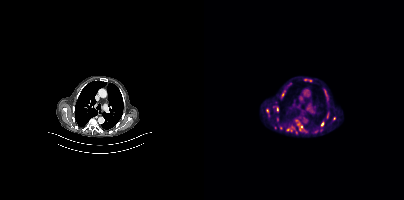
modality: PSMA PET/CT | tracer: [18F]PSMA-1007 | view: axial
Coordinates are pixels of the whole 404×200 image, on the PET (right) panel. (showing 7 of 8 foci) PSMA-avid tumor lesion bounding boxes (x0,y0,x1,y1): [280,82,291,97]; [295,120,302,128]; [266,108,269,116]; [273,106,278,112]. Small PSMA-avid foci (2 to 4 PET voxels across) near (center x, center y): (277, 119); (334, 118); (293, 127).